Technique: Left: CT. Right: PSMA PET, same axial level, 18F tracer. PET matrix 256×256, 2.7 mm in-plane voxel size.
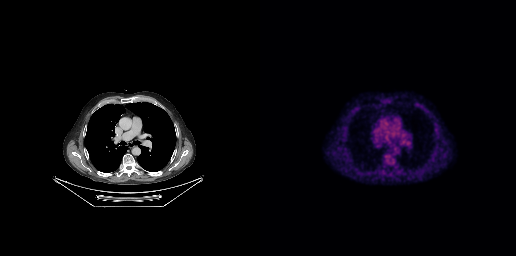
Findings: No PSMA-avid tumor lesions on this slice.